Technique: Two-panel axial: CT | PSMA PET, 18F-PSMA tracer. slice position z = -808 mm.
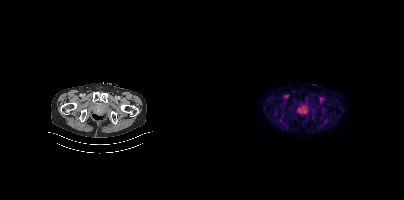
Findings: Coordinates are pixels of the whole 404×200 image, on the PET (right) panel. PSMA-avid tumor lesion bounding box (x0,y0,x1,y1): [297,104,309,115].